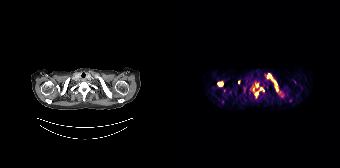
Coordinates are pixels of the whole 340×168 image, on the PET (right) panel. (showing 8 of 9 foci) PSMA-avid tumor lesion bounding boxes (x0, y0)-(x1, y1): (218, 82)-(222, 85); (274, 81)-(277, 85). Small PSMA-avid foci (2 to 4 PET voxels across) near (center x, center y): (269, 76); (276, 88); (261, 88); (253, 89); (257, 93); (238, 81).